modality: PSMA PET/CT | tracer: 68Ga-PSMA | view: axial | PET matrix: 168×168
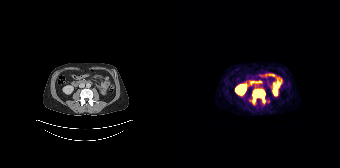
Coordinates are pixels of the whole 340×168 image, on the PET (right) panel. PSMA-avid tumor lesion bounding box (x1, y1, x2, y2): x1=253 y1=89 x2=265 y2=102.